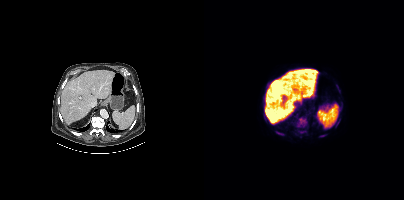
- Paired axial CT (left) and PSMA PET (right), 18F-PSMA tracer
- slice position z = -1309 mm
- PET matrix 200×200, 4.1 mm in-plane voxel size
Findings: Coordinates are pixels of the whole 404×200 image, on the PET (right) panel. PSMA-avid tumor lesion bounding boxes (x1, y1, x2, y2): x1=296 y1=117 x2=307 y2=127; x1=336 y1=85 x2=340 y2=92; x1=277 y1=132 x2=283 y2=135; x1=336 y1=122 x2=339 y2=126; x1=300 y1=131 x2=305 y2=133; x1=320 y1=135 x2=324 y2=136. Small PSMA-avid focus (2 to 4 PET voxels across) near (center x, center y): (272, 124).